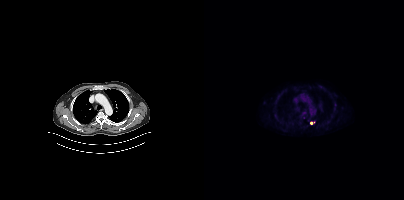
{"modality":"PSMA PET/CT","view":"axial","tracer":"[18F]PSMA-1007","image_size":[404,200],"boxes_on":"pet_panel","coord_format":"x0,y0,x1,y1","partial":true,"lesion_bboxes":[]}